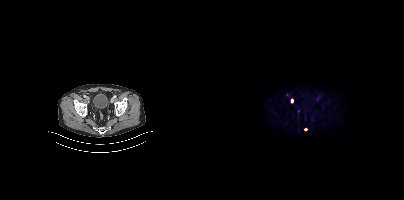
Technique: Paired axial CT (left) and PSMA PET (right), 18F-PSMA tracer. acquired on Siemens Biograph mCT Flow 20. slice position z = -1380 mm.
Findings: Coordinates are pixels of the whole 404×200 image, on the PET (right) panel. Small PSMA-avid focus (2 to 4 PET voxels across) near (center x, center y): (298, 111).